- Left: CT. Right: PSMA PET, same axial level, 18F tracer
- acquired on Siemens Biograph mCT Flow 20
- PET matrix 200×200, 4.1 mm in-plane voxel size
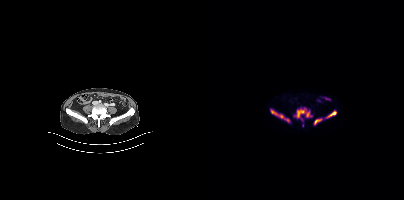
Findings: Coordinates are pixels of the whole 404×200 image, on the PET (right) panel. (showing 4 of 5 foci) PSMA-avid tumor lesion bounding boxes (x1, y1, x2, y2): x1=294 y1=108 x2=312 y2=120; x1=271 y1=110 x2=289 y2=122; x1=326 y1=111 x2=336 y2=117; x1=314 y1=118 x2=322 y2=124.